Any black rectangle over the head is a privacy mask, not anatomy.
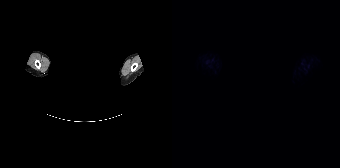
This slice has no annotated PSMA-avid lesion.